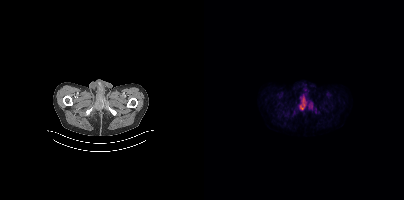
Coordinates are pixels of the whole 404×200 image, on the PET (right) panel. PSMA-avid tumor lesion bounding boxes (x0,y0,x1,y1): [299,95,306,110]; [309,103,312,108]. Small PSMA-avid focus (2 to 4 PET voxels across) near (center x, center y): (305, 89).